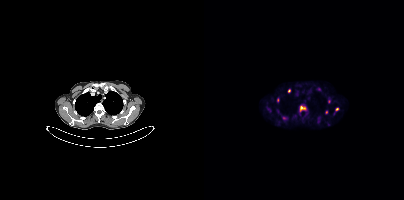
- Left: CT. Right: PSMA PET, same axial level, 18F tracer
- acquired on Siemens Biograph mCT Flow 20
- slice position z = -994 mm
Findings: Coordinates are pixels of the whole 404×200 image, on the PET (right) panel. (showing 7 of 9 foci) PSMA-avid tumor lesion bounding boxes (x0, y0)-(x1, y1): (299, 105)-(306, 111); (335, 107)-(339, 111); (277, 98)-(279, 102). Small PSMA-avid foci (2 to 4 PET voxels across) near (center x, center y): (289, 90); (284, 118); (329, 101); (326, 112).